Technique: Paired axial CT (left) and PSMA PET (right), 18F-PSMA tracer. acquired on Siemens Biograph mCT Flow 20. PET matrix 200×200, 4.1 mm in-plane voxel size.
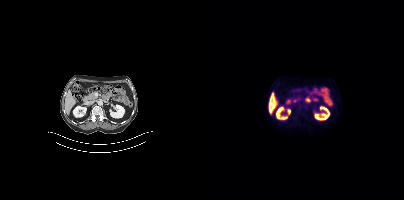
Findings: This slice has no annotated PSMA-avid lesion.